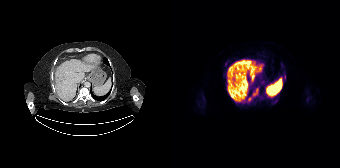
Technique: Paired axial CT (left) and PSMA PET (right), 18F tracer. slice position z = -938 mm. PET matrix 168×168, 4.1 mm in-plane voxel size.
Findings: This slice has no annotated PSMA-avid lesion.